- Paired axial CT (left) and PSMA PET (right), 18F tracer
- slice position z = -92 mm
- PET matrix 200×200, 4.1 mm in-plane voxel size
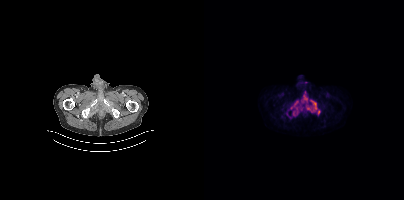
Findings: Coordinates are pixels of the whole 404×200 image, on the PET (right) panel. PSMA-avid tumor lesion bounding boxes (x0, y0)-(x1, y1): (306, 100)-(320, 114) / (291, 100)-(298, 115) / (301, 91)-(307, 102). Small PSMA-avid foci (2 to 4 PET voxels across) near (center x, center y): (306, 82) / (301, 109) / (287, 114).